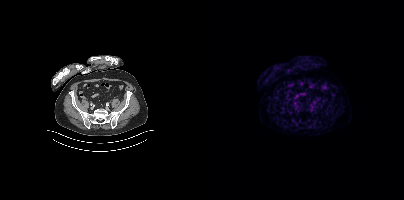
modality: PSMA PET/CT | tracer: [68Ga]Ga-PSMA-11 | view: axial
This slice has no annotated PSMA-avid lesion.